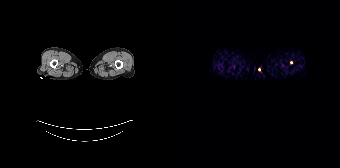
Findings: Only PSMA-avid lesion pieces thinner than 2 PET voxels on this slice (not listed).
- Two-panel axial: CT | PSMA PET, 68Ga-PSMA tracer